- Paired axial CT (left) and PSMA PET (right), [18F]PSMA-1007 tracer
- PET matrix 200×200, 4.1 mm in-plane voxel size
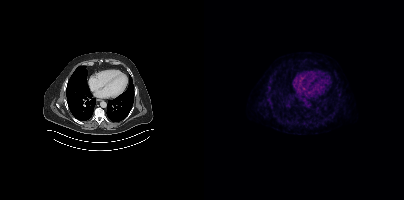
Findings: No PSMA-avid tumor lesions on this slice.